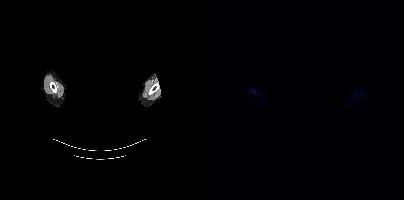
{"modality":"PSMA PET/CT","view":"axial","tracer":"[18F]PSMA-1007","image_size":[404,200],"boxes_on":"pet_panel","coord_format":"x0,y0,x1,y1","psma_avid_lesions":false,"de-identification":"rectangular block over head set to black"}